Paired axial CT (left) and PSMA PET (right), 18F tracer. PET matrix 200×200, 4.1 mm in-plane voxel size.
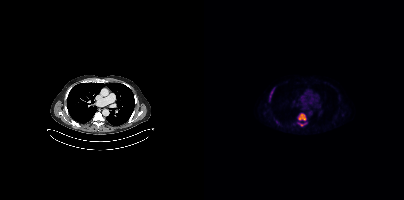
Coordinates are pixels of the whole 404×200 image, on the PET (right) panel. PSMA-avid tumor lesion bounding boxes:
| # | x0 | y0 | x1 | y1 |
|---|---|---|---|---|
| 1 | 298 | 113 | 306 | 120 |
| 2 | 269 | 88 | 274 | 101 |
| 3 | 298 | 122 | 306 | 126 |
Small PSMA-avid focus (2 to 4 PET voxels across) near (center x, center y): (276, 121).